Technique: Left: CT. Right: PSMA PET, same axial level, 18F-PSMA tracer. acquired on Siemens Biograph mCT Flow 20. slice 344 of 389.
Note: Head region blanked for anonymization (face removed).
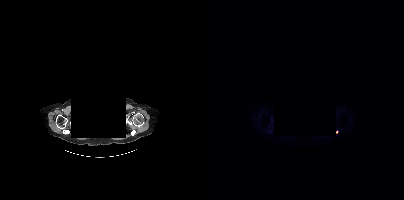
Findings: Coordinates are pixels of the whole 404×200 image, on the PET (right) panel. Small PSMA-avid focus (2 to 4 PET voxels across) near (center x, center y): (336, 132).